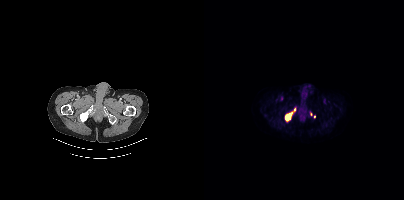
Technique: Two-panel axial: CT | PSMA PET, [18F]PSMA-1007 tracer.
Findings: Coordinates are pixels of the whole 404×200 image, on the PET (right) panel. PSMA-avid tumor lesion bounding box (x0,y0,x1,y1): [285,108,295,120]. Small PSMA-avid foci (2 to 4 PET voxels across) near (center x, center y): (311, 114) (314, 116).